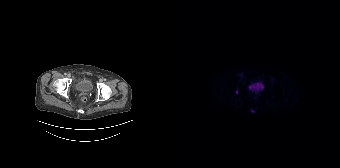
Coordinates are pixels of the whole 340×168 image, on the PET (right) panel. (showing 1 of 2 foci) Small PSMA-avid focus (2 to 4 PET voxels across) near (center x, center y): (236, 91). Two-panel axial: CT | PSMA PET, 18F tracer.